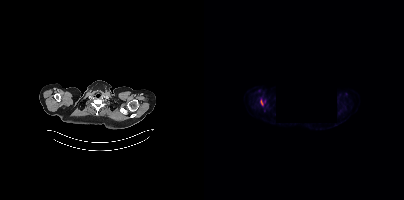
Technique: Left: CT. Right: PSMA PET, same axial level, [18F]PSMA-1007 tracer.
Note: An anonymization step blacked out a rectangle in this scan.
Findings: Coordinates are pixels of the whole 404×200 image, on the PET (right) panel. PSMA-avid tumor lesion bounding box (x1, y1, x2, y2): x1=260 y1=100 x2=263 y2=105.